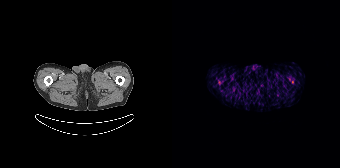
Left: CT. Right: PSMA PET, same axial level, 68Ga tracer. PET matrix 168×168, 4.1 mm in-plane voxel size. Only PSMA-avid lesion pieces thinner than 2 PET voxels on this slice (not listed).